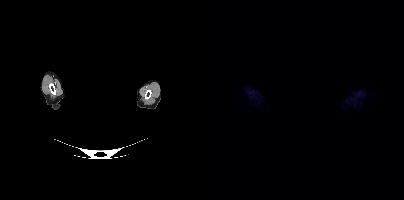
Findings: Negative for PSMA-avid disease on this slice.
Technique: Left: CT. Right: PSMA PET, same axial level, 18F tracer. PET matrix 200×200, 4.1 mm in-plane voxel size.
Note: The head region is masked for de-identification.